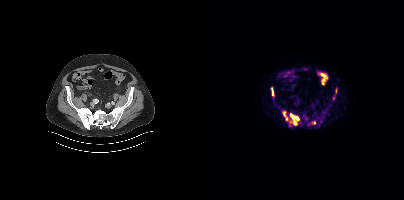
{"modality":"PSMA PET/CT","view":"axial","tracer":"18F","image_size":[404,200],"boxes_on":"pet_panel","coord_format":"x0,y0,x1,y1","partial":true,"lesion_bboxes":[[282,111,299,126],[313,118,322,124],[271,88,273,95],[335,88,337,92]]}